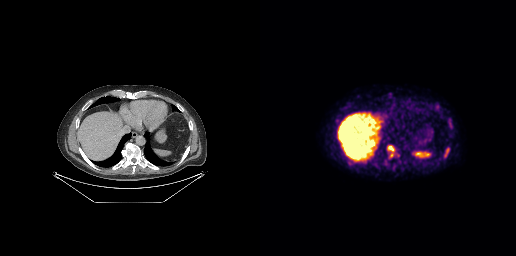
Coordinates are pixels of the whole 516×256 image, on the PET (right) panel. PSMA-avid tumor lesion bounding boxes (x1, y1, x2, y2): x1=444 y1=147 x2=449 y2=157 | x1=348 y1=159 x2=355 y2=164 | x1=388 y1=145 x2=394 y2=151 | x1=449 y1=119 x2=451 y2=126. Small PSMA-avid focus (2 to 4 PET voxels across) near (center x, center y): (391, 155).
modality: PSMA PET/CT | tracer: 18F | view: axial